- part of this slice was blanked for de-identification
- Two-panel axial: CT | PSMA PET, 18F-PSMA tracer
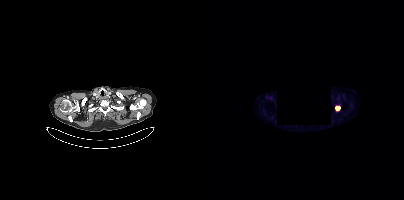
Findings: Coordinates are pixels of the whole 404×200 image, on the PET (right) panel. PSMA-avid tumor lesion bounding box (x0, y0)-(x1, y1): (336, 106)-(339, 110).